Technique: Paired axial CT (left) and PSMA PET (right), 18F-PSMA tracer. slice position z = -525 mm. PET matrix 200×200, 4.1 mm in-plane voxel size.
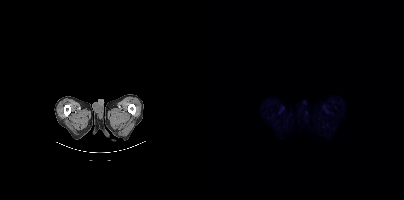
Findings: No PSMA-avid tumor lesions on this slice.